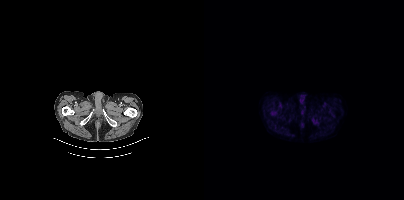
{"image_size":[404,200],"boxes_on":"pet_panel","coord_format":"x0,y0,x1,y1","psma_avid_lesions":false,"modality":"PSMA PET/CT","view":"axial","tracer":"[18F]PSMA-1007"}